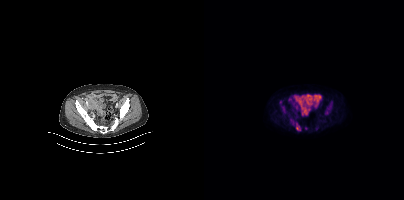
modality: PSMA PET/CT | tracer: 18F | view: axial | PET matrix: 200×200
Coordinates are pixels of the whole 404×200 image, on the PET (right) panel. (showing 5 of 6 foci) PSMA-avid tumor lesion bounding boxes (x1, y1, x2, y2): x1=296 y1=123 x2=300 y2=130 / x1=282 y1=107 x2=284 y2=112. Small PSMA-avid foci (2 to 4 PET voxels across) near (center x, center y): (291, 120) / (280, 101) / (331, 102).